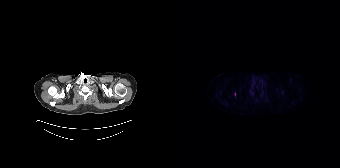
Only PSMA-avid lesion pieces thinner than 2 PET voxels on this slice (not listed).
modality: PSMA PET/CT | tracer: 18F-PSMA | view: axial | PET matrix: 168×168